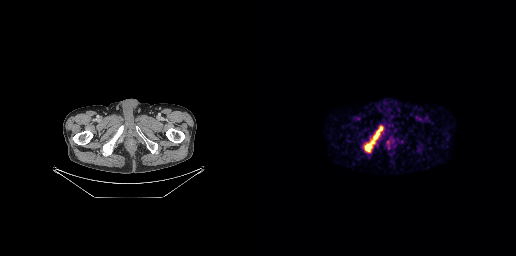
Technique: Left: CT. Right: PSMA PET, same axial level, [68Ga]Ga-PSMA-11 tracer.
Findings: Coordinates are pixels of the whole 516×256 image, on the PET (right) panel. PSMA-avid tumor lesion bounding boxes (x0, y0)-(x1, y1): (364, 140)-(375, 152); (372, 126)-(383, 140).